Left: CT. Right: PSMA PET, same axial level, 68Ga-PSMA tracer. Acquired on Siemens Biograph mCT Flow 20.
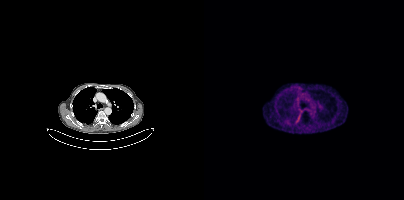
No PSMA-avid tumor lesions on this slice.